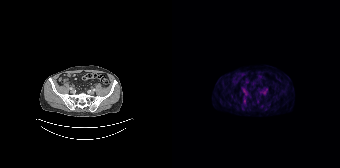
Coordinates are pixels of the whole 340×168 image, on the PET (right) panel. Small PSMA-avid focus (2 to 4 PET voxels across) near (center x, center y): (244, 101).